modality: PSMA PET/CT | tracer: [18F]PSMA-1007 | view: axial | PET matrix: 200×200
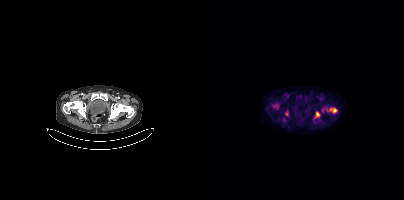
Coordinates are pixels of the whole 404×200 image, on the PET (right) panel. (showing 3 of 4 foci) PSMA-avid tumor lesion bounding boxes (x0,y0,x1,y1): [330,108,336,112] [316,112,319,116]. Small PSMA-avid focus (2 to 4 PET voxels across) near (center x, center y): (286, 113).